modality: PSMA PET/CT | tracer: [18F]PSMA-1007 | view: axial
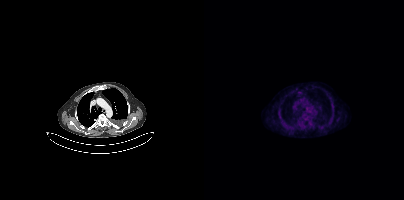
No tumor lesions annotated on this slice.